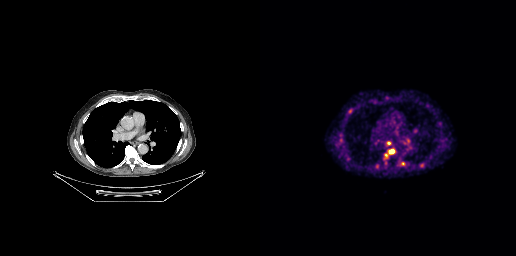
{"modality":"PSMA PET/CT","view":"axial","tracer":"68Ga-PSMA","image_size":[516,256],"boxes_on":"pet_panel","coord_format":"x0,y0,x1,y1","partial":true,"lesion_bboxes":[[389,149,394,153],[400,162,405,165]],"small_foci_centers":[[388,143],[421,165],[376,166]]}